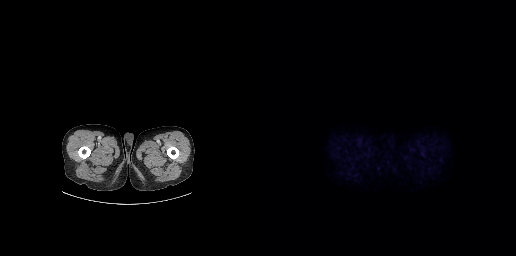
Left: CT. Right: PSMA PET, same axial level, [18F]PSMA-1007 tracer. Acquired on GE Discovery 690. Slice position z = -756 mm. PET matrix 256×256, 2.7 mm in-plane voxel size. No tumor lesions annotated on this slice.